- Two-panel axial: CT | PSMA PET, [68Ga]Ga-PSMA-11 tracer
- acquired on Siemens Biograph 64-4R TruePoint
- PET matrix 168×168, 4.1 mm in-plane voxel size
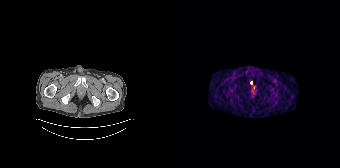
Findings: Coordinates are pixels of the whole 340×168 image, on the PET (right) panel. Small PSMA-avid focus (2 to 4 PET voxels across) near (center x, center y): (251, 82).